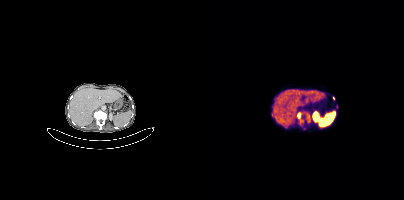
- Paired axial CT (left) and PSMA PET (right), 68Ga tracer
Findings: Coordinates are pixels of the whole 404×200 image, on the PET (right) panel. PSMA-avid tumor lesion bounding boxes (x1, y1, x2, y2): x1=297 y1=112 x2=303 y2=123 | x1=307 y1=113 x2=310 y2=122 | x1=271 y1=112 x2=272 y2=116. Small PSMA-avid foci (2 to 4 PET voxels across) near (center x, center y): (333, 98) | (336, 106).